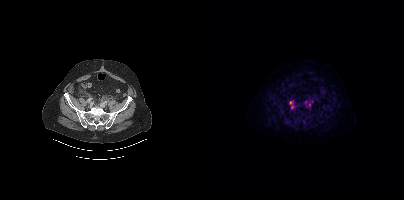
Coordinates are pixels of the whole 404×200 image, on the PET (right) panel. (showing 2 of 3 foci) PSMA-avid tumor lesion bounding box (x1, y1, x2, y2): x1=289 y1=100 x2=294 y2=109. Small PSMA-avid focus (2 to 4 PET voxels across) near (center x, center y): (309, 104).